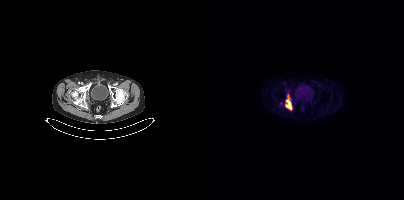
{"modality":"PSMA PET/CT","view":"axial","tracer":"18F-PSMA","image_size":[404,200],"boxes_on":"pet_panel","coord_format":"x0,y0,x1,y1","lesion_bboxes":[[285,95,292,109]]}